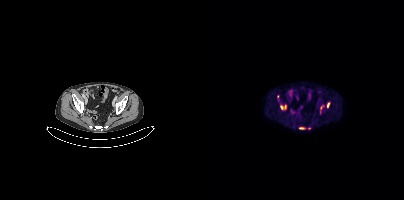
Technique: Left: CT. Right: PSMA PET, same axial level, [18F]PSMA-1007 tracer. slice 100 of 415.
Findings: Coordinates are pixels of the whole 404×200 image, on the PET (right) panel. (showing 5 of 6 foci) PSMA-avid tumor lesion bounding boxes (x1, y1, x2, y2): x1=280 y1=105 x2=286 y2=109; x1=327 y1=102 x2=330 y2=108; x1=320 y1=105 x2=324 y2=113; x1=299 y1=127 x2=304 y2=129. Small PSMA-avid focus (2 to 4 PET voxels across) near (center x, center y): (277, 96).